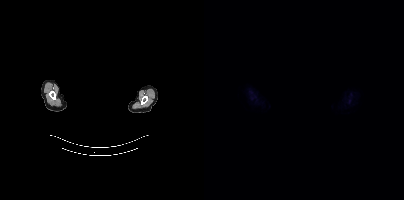
Left: CT. Right: PSMA PET, same axial level, [18F]PSMA-1007 tracer. Privacy masking over the head, with the pixels inside a rectangle set to black. Negative for PSMA-avid disease on this slice.